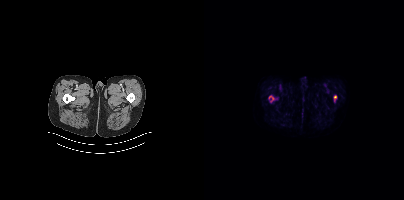
modality: PSMA PET/CT | tracer: 18F | view: axial
Coordinates are pixels of the whole 404×200 image, on the PET (right) panel. PSMA-avid tumor lesion bounding box (x0, y0)-(x1, y1): (269, 96)-(274, 100). Small PSMA-avid focus (2 to 4 PET voxels across) near (center x, center y): (335, 96).